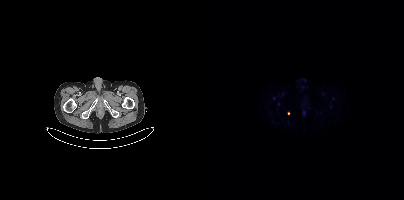
modality: PSMA PET/CT | tracer: 68Ga-PSMA | view: axial | PET matrix: 200×200
Coordinates are pixels of the whole 404×200 image, on the PET (right) panel. Small PSMA-avid foci (2 to 4 PET voxels across) near (center x, center y): (288, 113) (273, 98).